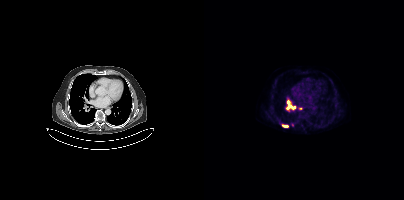
modality: PSMA PET/CT | tracer: 18F | view: axial | PET matrix: 200×200
Coordinates are pixels of the whole 404×200 image, on the PET (right) panel. PSMA-avid tumor lesion bounding box (x0, y0)-(x1, y1): (283, 125)-(288, 127). Small PSMA-avid focus (2 to 4 PET voxels across) near (center x, center y): (293, 107).